modality: PSMA PET/CT | tracer: 18F-PSMA | view: axial | deidentification: privacy mask over head
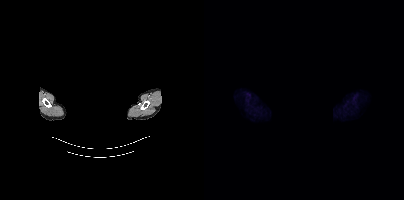
No PSMA-avid tumor lesions on this slice.